Paired axial CT (left) and PSMA PET (right), 68Ga-PSMA tracer. Slice 24 of 165. PET matrix 168×168, 4.1 mm in-plane voxel size.
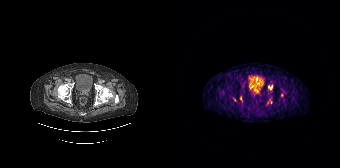
Coordinates are pixels of the whole 340×168 image, on the PET (right) panel. (showing 4 of 5 foci) Small PSMA-avid foci (2 to 4 PET voxels across) near (center x, center y): (269, 100); (234, 99); (270, 87); (281, 94).